Paired axial CT (left) and PSMA PET (right), [18F]PSMA-1007 tracer. Acquired on Siemens Biograph mCT Flow 20. PET matrix 200×200, 4.1 mm in-plane voxel size.
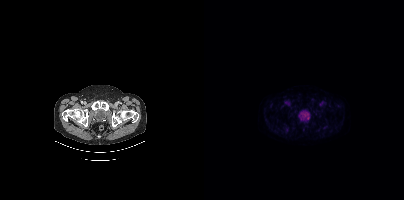
No tumor lesions annotated on this slice.